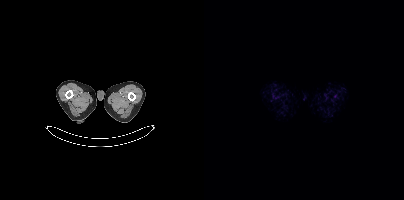
No tumor lesions annotated on this slice.